Two-panel axial: CT | PSMA PET, 68Ga-PSMA tracer. Slice position z = -1224 mm.
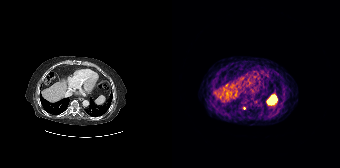
Coordinates are pixels of the whole 340×168 image, on the PET (right) panel. Small PSMA-avid focus (2 to 4 PET voxels across) near (center x, center y): (244, 108).